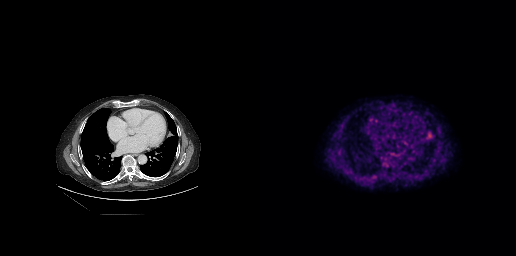
{"modality":"PSMA PET/CT","view":"axial","tracer":"18F","image_size":[516,256],"boxes_on":"pet_panel","coord_format":"x0,y0,x1,y1","lesion_bboxes":[[369,172,379,182]]}